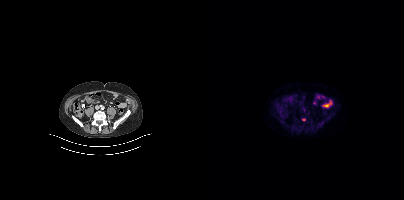
Technique: Paired axial CT (left) and PSMA PET (right), 18F-PSMA tracer. acquired on Siemens Biograph mCT Flow 20. PET matrix 200×200, 4.1 mm in-plane voxel size.
Findings: Only PSMA-avid lesion pieces thinner than 2 PET voxels on this slice (not listed).